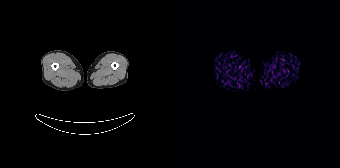
No tumor lesions annotated on this slice. Two-panel axial: CT | PSMA PET, 68Ga-PSMA tracer.